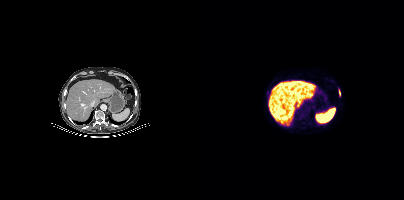
{"modality":"PSMA PET/CT","view":"axial","tracer":"18F","image_size":[404,200],"boxes_on":"pet_panel","coord_format":"x0,y0,x1,y1","lesion_bboxes":[[339,90,340,95]]}